Technique: Left: CT. Right: PSMA PET, same axial level, 18F tracer. acquired on Siemens Biograph mCT Flow 20. slice 265 of 421. PET matrix 200×200, 4.1 mm in-plane voxel size.
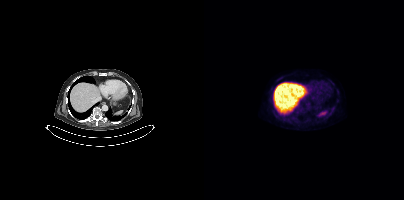
Findings: This slice has no annotated PSMA-avid lesion.